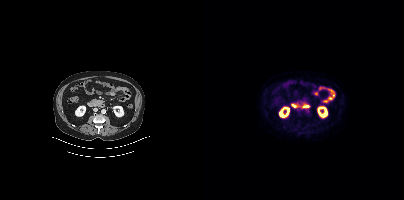
{"modality":"PSMA PET/CT","view":"axial","tracer":"18F-PSMA","image_size":[404,200],"boxes_on":"pet_panel","coord_format":"x0,y0,x1,y1","psma_avid_lesions":false}